Technique: Left: CT. Right: PSMA PET, same axial level, 18F-PSMA tracer. slice position z = -613 mm. PET matrix 200×200, 4.1 mm in-plane voxel size.
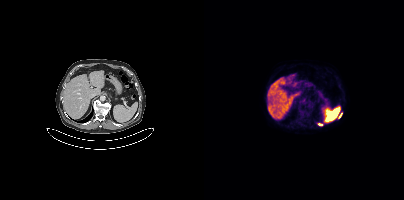
Findings: Coordinates are pixels of the whole 404×200 image, on the PET (right) panel. PSMA-avid tumor lesion bounding box (x0,y0,x1,y1): [339,113,341,117]. Small PSMA-avid focus (2 to 4 PET voxels across) near (center x, center y): (320, 124).